Face de-identified by blanking a block of the head.
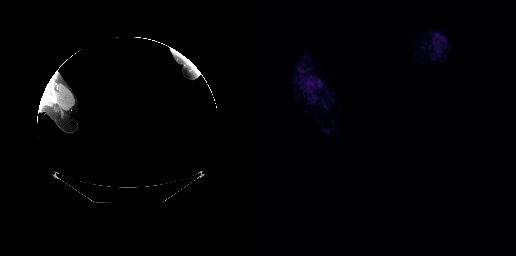
No tumor lesions annotated on this slice.